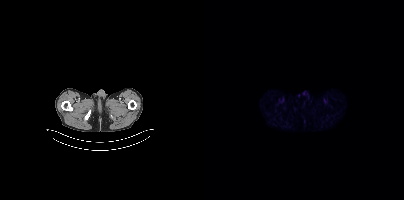
No tumor lesions annotated on this slice.